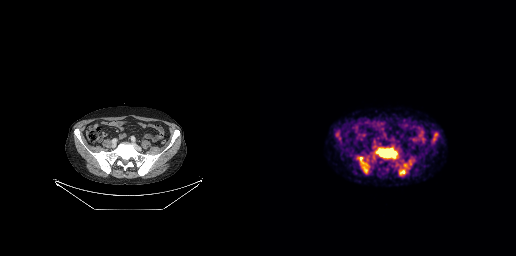
Coordinates are pixels of the whole 516×256 image, on the PET (right) panel. (showing 5 of 6 foci) PSMA-avid tumor lesion bounding boxes (x0,y0,x1,y1): [376,148,398,158] [399,160,411,175] [357,156,369,173]. Small PSMA-avid foci (2 to 4 PET voxels across) near (center x, center y): (373, 157) (397, 164).